Paired axial CT (left) and PSMA PET (right), 68Ga-PSMA tracer. Slice 61 of 165. PET matrix 168×168, 4.1 mm in-plane voxel size.
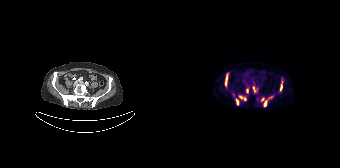
Coordinates are pixels of the whole 340×168 image, on the PET (right) panel. PSMA-avid tumor lesion bounding boxes:
| # | x0 | y0 | x1 | y1 |
|---|---|---|---|---|
| 1 | 263 | 96 | 272 | 106 |
| 2 | 225 | 73 | 228 | 87 |
| 3 | 239 | 95 | 246 | 100 |
| 4 | 280 | 81 | 282 | 91 |
| 5 | 235 | 99 | 239 | 105 |
| 6 | 253 | 86 | 255 | 92 |
| 7 | 261 | 97 | 264 | 101 |
Small PSMA-avid focus (2 to 4 PET voxels across) near (center x, center y): (247, 90).